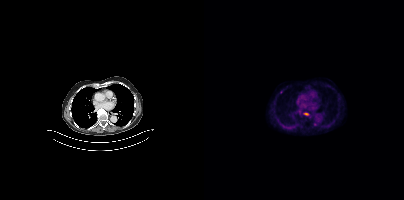
Technique: Two-panel axial: CT | PSMA PET, 18F tracer.
Findings: Coordinates are pixels of the whole 404×200 image, on the PET (right) panel. (showing 1 of 2 foci) PSMA-avid tumor lesion bounding box (x0,y0,x1,y1): [304,113,308,114].